Paired axial CT (left) and PSMA PET (right), [18F]PSMA-1007 tracer. Acquired on Siemens Biograph mCT Flow 20. PET matrix 200×200, 4.1 mm in-plane voxel size.
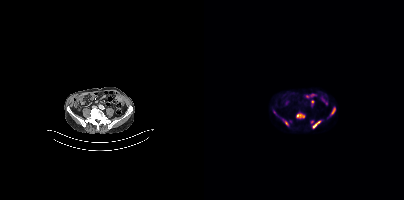
Coordinates are pixels of the whole 404×200 image, on the PET (right) panel. PSMA-avid tumor lesion bounding boxes (x1, y1, x2, y2): x1=296 y1=113 x2=304 y2=118 / x1=312 y1=120 x2=321 y2=128 / x1=330 y1=107 x2=335 y2=116 / x1=285 y1=121 x2=288 y2=125. Small PSMA-avid foci (2 to 4 PET voxels across) near (center x, center y): (312, 122) / (274, 112) / (282, 119).